Paired axial CT (left) and PSMA PET (right), 68Ga-PSMA tracer. Acquired on GE Discovery 690. Slice 27 of 263.
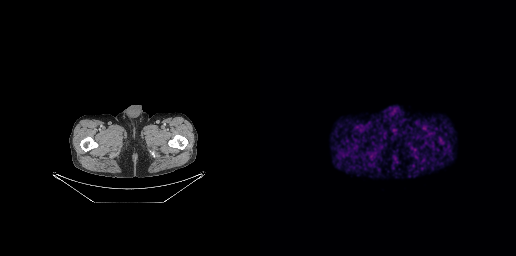
No tumor lesions annotated on this slice.